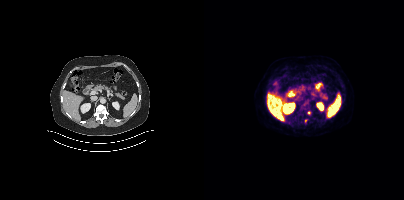
- Two-panel axial: CT | PSMA PET, 18F tracer
- slice 237 of 442
- PET matrix 200×200, 4.1 mm in-plane voxel size
Findings: Coordinates are pixels of the whole 404×200 image, on the PET (right) panel. (showing 1 of 2 foci) Small PSMA-avid focus (2 to 4 PET voxels across) near (center x, center y): (305, 121).